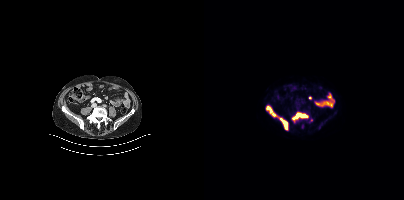
Coordinates are pixels of the whole 404×200 image, on the PET (right) panel. PSMA-avid tumor lesion bounding boxes (x0,y0,x1,y1): [292,113,309,122], [266,106,277,116], [279,118,287,129], [309,118,312,122]. Small PSMA-avid focus (2 to 4 PET voxels across) near (center x, center y): (302, 126).